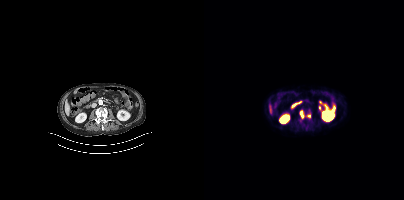
Coordinates are pixels of the whole 404×200 image, on the PET (right) panel. PSMA-avid tumor lesion bounding boxes:
| # | x0 | y0 | x1 | y1 |
|---|---|---|---|---|
| 1 | 306 | 109 | 311 | 117 |
| 2 | 300 | 111 | 303 | 117 |
Small PSMA-avid focus (2 to 4 PET voxels across) near (center x, center y): (301, 120).
Two-panel axial: CT | PSMA PET, [18F]PSMA-1007 tracer. Slice 154 of 401. PET matrix 200×200, 4.1 mm in-plane voxel size.